Technique: Paired axial CT (left) and PSMA PET (right), [18F]PSMA-1007 tracer. acquired on GE Discovery 690. slice 208 of 299.
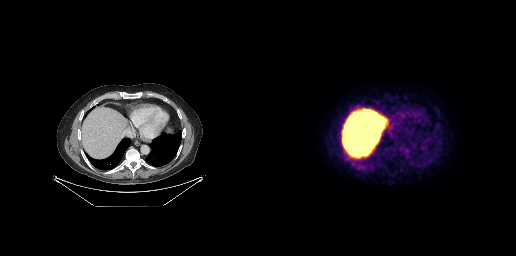
Findings: No PSMA-avid tumor lesions on this slice.